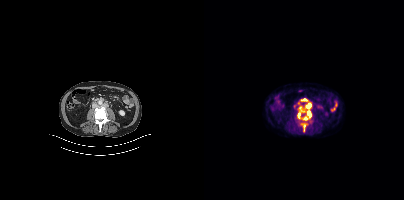
Coordinates are pixels of the whole 404×200 image, on the PET (right) panel. PSMA-avid tumor lesion bounding boxes (x0, y0)-(x1, y1): (303, 110)-(311, 120); (297, 110)-(304, 118); (306, 103)-(310, 108); (302, 124)-(305, 131). Small PSMA-avid focus (2 to 4 PET voxels across) near (center x, center y): (305, 99).
modality: PSMA PET/CT | tracer: 18F-PSMA | view: axial